Technique: Two-panel axial: CT | PSMA PET, 18F tracer.
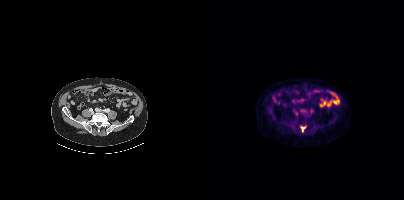
Findings: Coordinates are pixels of the whole 404×200 image, on the PET (right) panel. PSMA-avid tumor lesion bounding box (x1, y1, x2, y2): x1=300 y1=126 x2=306 y2=132.